Two-panel axial: CT | PSMA PET, [68Ga]Ga-PSMA-11 tracer.
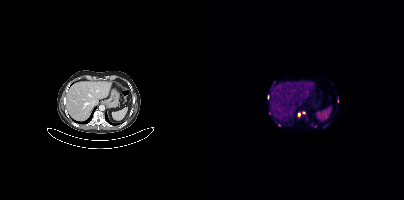
Coordinates are pixels of the whole 404×200 image, on the PET (right) panel. (showing 7 of 11 foci) PSMA-avid tumor lesion bounding box (x0, y0)-(x1, y1): (337, 97)-(338, 103). Small PSMA-avid foci (2 to 4 PET voxels across) near (center x, center y): (306, 116) | (274, 82) | (269, 113) | (303, 112) | (298, 114) | (315, 126).